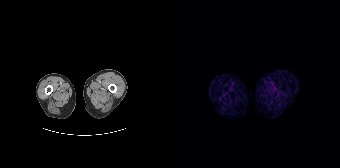
No PSMA-avid tumor lesions on this slice. Paired axial CT (left) and PSMA PET (right), 68Ga tracer. Acquired on Siemens Biograph 64-4R TruePoint. PET matrix 168×168, 4.1 mm in-plane voxel size.